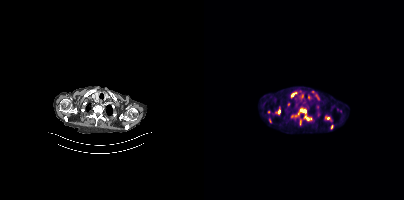
- Two-panel axial: CT | PSMA PET, 18F-PSMA tracer
- acquired on Siemens Biograph mCT Flow 20
- slice 304 of 367
- PET matrix 200×200, 4.1 mm in-plane voxel size
Findings: Coordinates are pixels of the whole 404×200 image, on the PET (right) panel. (showing 7 of 8 foci) PSMA-avid tumor lesion bounding boxes (x0, y0)-(x1, y1): (291, 107)-(312, 121) / (268, 119)-(271, 123) / (300, 119)-(301, 125). Small PSMA-avid foci (2 to 4 PET voxels across) near (center x, center y): (292, 94) / (276, 112) / (288, 103) / (268, 111).